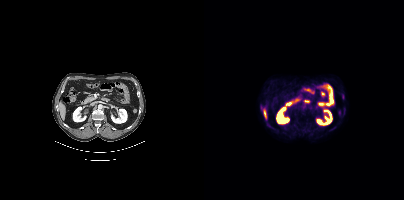
Two-panel axial: CT | PSMA PET, 18F tracer. Acquired on Siemens Biograph mCT Flow 20. PET matrix 200×200, 4.1 mm in-plane voxel size. No tumor lesions annotated on this slice.